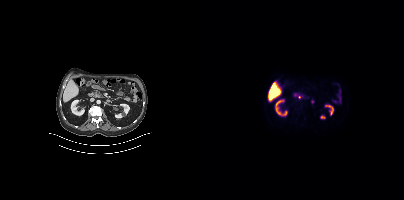
Findings: This slice has no annotated PSMA-avid lesion.
- Left: CT. Right: PSMA PET, same axial level, [18F]PSMA-1007 tracer
- slice 189 of 395
- PET matrix 200×200, 4.1 mm in-plane voxel size